Two-panel axial: CT | PSMA PET, [18F]PSMA-1007 tracer. PET matrix 200×200, 4.1 mm in-plane voxel size.
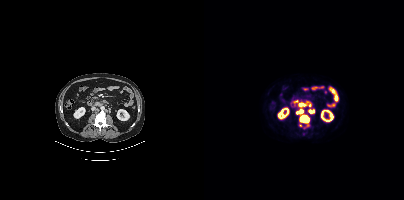
Coordinates are pixels of the whole 404×200 image, on the PET (right) panel. PSMA-avid tumor lesion bounding boxes (partial; 2 more foci not listed):
| # | x0 | y0 | x1 | y1 |
|---|---|---|---|---|
| 1 | 300 | 115 | 309 | 123 |
| 2 | 296 | 103 | 307 | 114 |
| 3 | 309 | 109 | 314 | 113 |
Small PSMA-avid focus (2 to 4 PET voxels across) near (center x, center y): (309, 105).